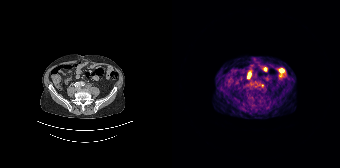
{"modality":"PSMA PET/CT","view":"axial","tracer":"68Ga","image_size":[340,168],"boxes_on":"pet_panel","coord_format":"x0,y0,x1,y1","lesion_bboxes":[],"small_foci_centers":[[262,85]]}